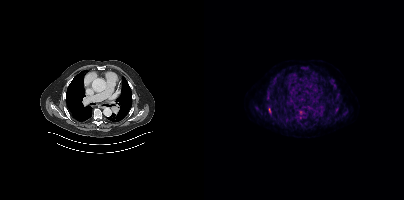
Two-panel axial: CT | PSMA PET, [18F]PSMA-1007 tracer. PET matrix 200×200, 4.1 mm in-plane voxel size.
Coordinates are pixels of the whole 404×200 image, on the PET (right) panel. PSMA-avid tumor lesion bounding boxes:
| # | x0 | y0 | x1 | y1 |
|---|---|---|---|---|
| 1 | 298 | 111 | 307 | 119 |
| 2 | 330 | 79 | 336 | 86 |
| 3 | 267 | 89 | 271 | 94 |
| 4 | 332 | 109 | 337 | 115 |
| 5 | 303 | 66 | 307 | 70 |
| 6 | 336 | 95 | 340 | 99 |
| 7 | 255 | 107 | 259 | 111 |
| 8 | 268 | 107 | 271 | 113 |
Small PSMA-avid focus (2 to 4 PET voxels across) near (center x, center y): (272, 83).